Technique: Paired axial CT (left) and PSMA PET (right), 68Ga-PSMA tracer. acquired on GE Discovery 690. slice 27 of 263. PET matrix 256×256, 2.7 mm in-plane voxel size.
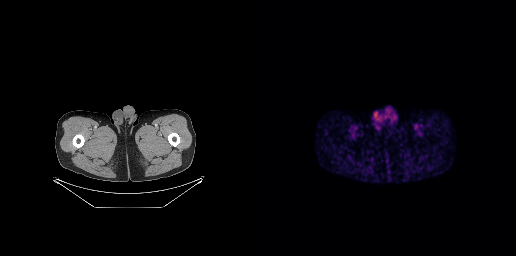
Findings: No tumor lesions annotated on this slice.